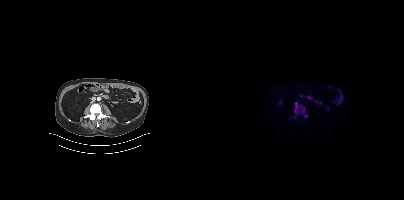
Two-panel axial: CT | PSMA PET, 18F-PSMA tracer. Slice position z = -800 mm. Coordinates are pixels of the whole 404×200 image, on the PET (right) panel. PSMA-avid tumor lesion bounding box (x0,y0,x1,y1): [295,102,307,117].